Technique: Left: CT. Right: PSMA PET, same axial level, [18F]PSMA-1007 tracer. PET matrix 200×200, 4.1 mm in-plane voxel size.
Note: The head region is masked for de-identification.
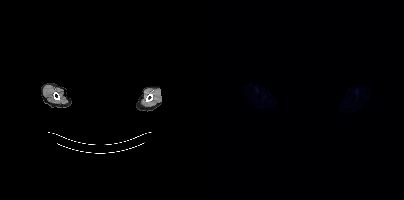
Findings: Negative for PSMA-avid disease on this slice.